Technique: Left: CT. Right: PSMA PET, same axial level, [68Ga]Ga-PSMA-11 tracer. acquired on Siemens Biograph 64-4R TruePoint. slice 168 of 195. PET matrix 168×168, 4.1 mm in-plane voxel size.
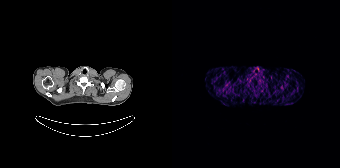
Findings: Negative for PSMA-avid disease on this slice.